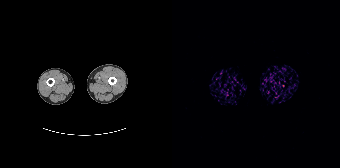
No PSMA-avid tumor lesions on this slice. Left: CT. Right: PSMA PET, same axial level, [68Ga]Ga-PSMA-11 tracer. PET matrix 168×168, 4.1 mm in-plane voxel size.